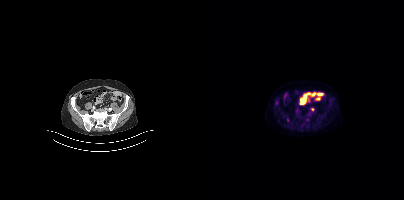
Coordinates are pixels of the whole 404×200 image, on the PET (right) panel. Small PSMA-avid foci (2 to 4 PET voxels across) near (center x, center y): (307, 119); (312, 109).